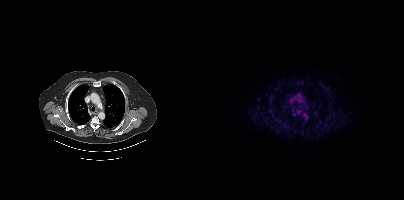
{"modality":"PSMA PET/CT","view":"axial","tracer":"18F","image_size":[404,200],"boxes_on":"pet_panel","coord_format":"x0,y0,x1,y1","psma_avid_lesions":false}